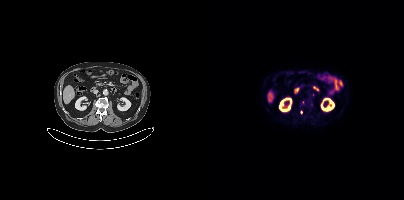
Coordinates are pixels of the whole 404×200 image, on the PET (right) panel. Small PSMA-avid focus (2 to 4 PET voxels across) near (center x, center y): (301, 112).